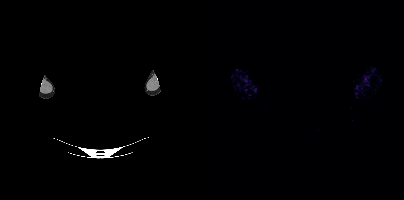
Left: CT. Right: PSMA PET, same axial level, 68Ga tracer. Slice 408 of 409. The face region was removed for patient privacy by blanking a rectangle over the head. This slice has no annotated PSMA-avid lesion.